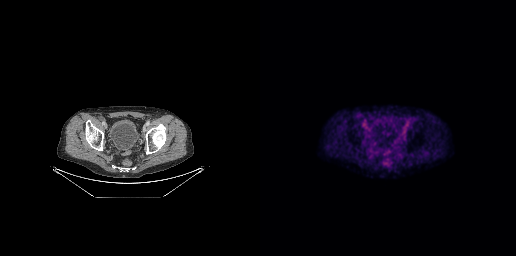
{"modality":"PSMA PET/CT","view":"axial","tracer":"[18F]PSMA-1007","image_size":[516,256],"boxes_on":"pet_panel","coord_format":"x0,y0,x1,y1","psma_avid_lesions":false}